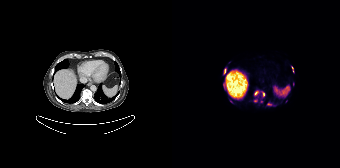
Left: CT. Right: PSMA PET, same axial level, 18F tracer. Acquired on Siemens Biograph 64-4R TruePoint. Slice position z = -865 mm. PET matrix 168×168, 4.1 mm in-plane voxel size. Coordinates are pixels of the whole 340×168 image, on the PET (right) panel. (showing 7 of 8 foci) PSMA-avid tumor lesion bounding boxes (x0, y0)-(x1, y1): (254, 91)-(265, 98) | (253, 98)-(257, 102) | (267, 102)-(271, 105) | (224, 68)-(226, 72) | (292, 67)-(294, 72). Small PSMA-avid foci (2 to 4 PET voxels across) near (center x, center y): (224, 85) | (261, 101).